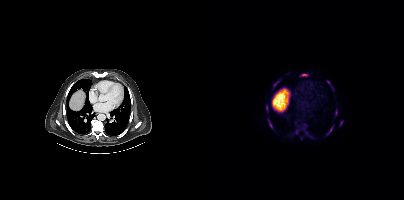
Technique: Paired axial CT (left) and PSMA PET (right), 18F-PSMA tracer. acquired on Siemens Biograph mCT Flow 20. PET matrix 200×200, 4.1 mm in-plane voxel size.
Findings: Coordinates are pixels of the whole 404×200 image, on the PET (right) panel. (showing 11 of 14 foci) PSMA-avid tumor lesion bounding boxes (x0, y0)-(x1, y1): (273, 79)-(280, 87) / (327, 125)-(333, 135) / (300, 73)-(308, 76) / (328, 82)-(334, 90) / (335, 111)-(337, 116) / (269, 123)-(273, 129) / (340, 120)-(342, 125) / (266, 105)-(268, 109). Small PSMA-avid foci (2 to 4 PET voxels across) near (center x, center y): (296, 131) / (304, 124) / (306, 133).